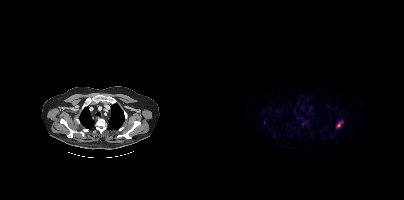
Coordinates are pixels of the whole 404×200 image, on the PET (right) panel. PSMA-avid tumor lesion bounding boxes:
| # | x0 | y0 | x1 | y1 |
|---|---|---|---|---|
| 1 | 337 | 120 | 342 | 127 |
Small PSMA-avid focus (2 to 4 PET voxels across) near (center x, center y): (303, 123).
Left: CT. Right: PSMA PET, same axial level, [18F]PSMA-1007 tracer. Acquired on Siemens Biograph mCT Flow 20.